- Two-panel axial: CT | PSMA PET, [18F]PSMA-1007 tracer
- PET matrix 200×200, 4.1 mm in-plane voxel size
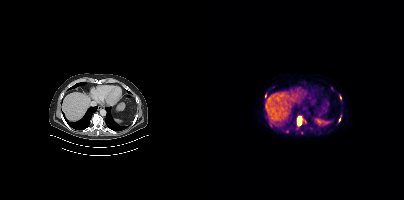
Findings: Coordinates are pixels of the whole 404×200 image, on the PET (right) panel. (showing 2 of 3 foci) PSMA-avid tumor lesion bounding box (x0, y0)-(x1, y1): (297, 119)-(302, 126). Small PSMA-avid focus (2 to 4 PET voxels across) near (center x, center y): (339, 119).